modality: PSMA PET/CT | tracer: 18F-PSMA | view: axial | PET matrix: 200×200
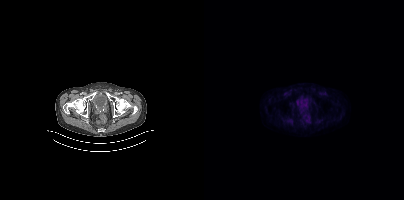
No PSMA-avid tumor lesions on this slice.